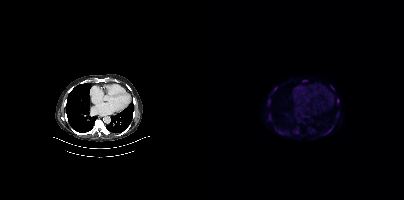
Coordinates are pixels of the whole 404×200 image, on the PET (right) panel. (showing 9 of 10 foci) PSMA-avid tumor lesion bounding boxes (x1, y1, x2, y2): x1=268 y1=99 x2=270 y2=105 / x1=327 y1=129 x2=331 y2=133 / x1=303 y1=80 x2=307 y2=81 / x1=269 y1=115 x2=270 y2=119 / x1=275 y1=127 x2=278 y2=131 / x1=331 y1=86 x2=334 y2=90. Small PSMA-avid foci (2 to 4 PET voxels across) near (center x, center y): (338, 100) / (337, 115) / (275, 87).